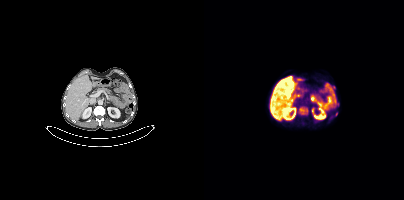
Coordinates are pixels of the whole 404×200 image, on the PET (right) panel. (showing 1 of 2 foci) PSMA-avid tumor lesion bounding box (x0, y0)-(x1, y1): (300, 108)-(304, 113).